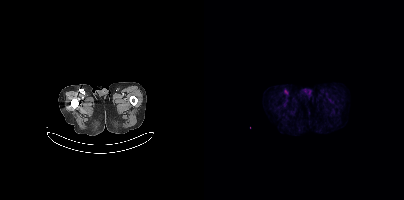
modality: PSMA PET/CT | tracer: 18F-PSMA | view: axial
Coordinates are pixels of the whole 404×200 image, on the PET (right) panel. Small PSMA-avid focus (2 to 4 PET voxels across) near (center x, center y): (286, 91).